- Paired axial CT (left) and PSMA PET (right), 18F tracer
- slice 448 of 508
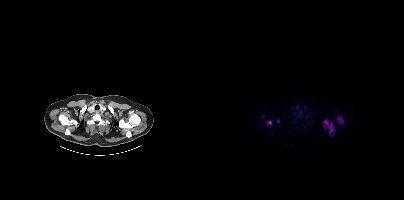
Findings: Coordinates are pixels of the whole 404×200 image, on the PET (right) panel. (showing 3 of 4 foci) PSMA-avid tumor lesion bounding boxes (x1, y1, x2, y2): x1=324 y1=120 x2=333 y2=133; x1=337 y1=116 x2=343 y2=123. Small PSMA-avid focus (2 to 4 PET voxels across) near (center x, center y): (269, 122).